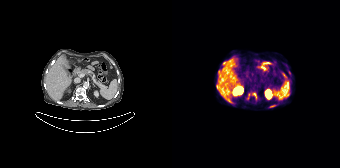
Left: CT. Right: PSMA PET, same axial level, 68Ga-PSMA tracer. Acquired on Siemens Biograph 64-4R TruePoint. Slice 92 of 165. Coordinates are pixels of the whole 340×168 image, on the PET (right) panel. (showing 5 of 8 foci) PSMA-avid tumor lesion bounding boxes (x1, y1, x2, y2): x1=253 y1=93 x2=256 y2=98 / x1=270 y1=105 x2=275 y2=107. Small PSMA-avid foci (2 to 4 PET voxels across) near (center x, center y): (224, 62) / (227, 100) / (216, 86).